modality: PSMA PET/CT | tracer: 18F-PSMA | view: axial | PET matrix: 200×200
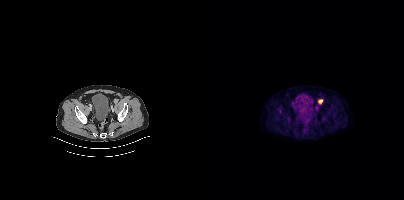
Coordinates are pixels of the whole 404×200 image, on the PET (right) panel. PSMA-avid tumor lesion bounding box (x0, y0)-(x1, y1): (318, 99)-(323, 104).